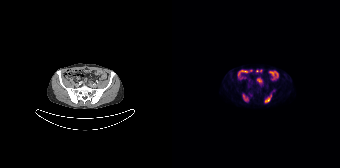
Paired axial CT (left) and PSMA PET (right), 18F tracer. Acquired on Siemens Biograph 64-4R TruePoint. Coordinates are pixels of the whole 340×168 image, on the PET (right) panel. PSMA-avid tumor lesion bounding boxes (x1, y1, x2, y2): x1=265 y1=90 x2=275 y2=102 / x1=242 y1=93 x2=248 y2=101.